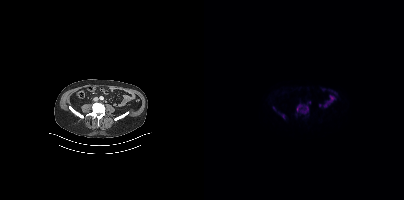
Coordinates are pixels of the whole 404×200 image, on the PET (right) panel. (showing 3 of 4 foci) PSMA-avid tumor lesion bounding boxes (x0, y0)-(x1, y1): (296, 105)-(308, 113) | (282, 114)-(284, 118). Small PSMA-avid focus (2 to 4 PET voxels across) near (center x, center y): (273, 108).